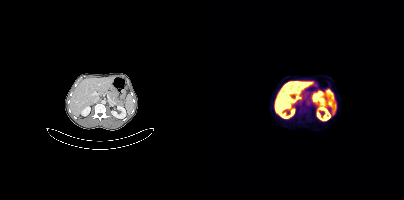
Coordinates are pixels of the whole 404×200 image, on the PET (right) panel. PSMA-avid tumor lesion bounding boxes:
| # | x0 | y0 | x1 | y1 |
|---|---|---|---|---|
| 1 | 299 | 106 | 307 | 113 |
Left: CT. Right: PSMA PET, same axial level, [18F]PSMA-1007 tracer. Slice position z = -1200 mm. PET matrix 200×200, 4.1 mm in-plane voxel size.